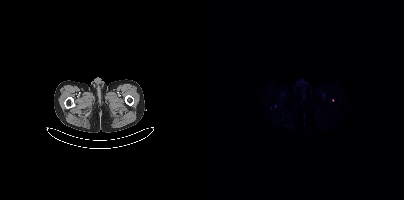
Two-panel axial: CT | PSMA PET, 68Ga tracer. PET matrix 200×200, 4.1 mm in-plane voxel size. Coordinates are pixels of the whole 404×200 image, on the PET (right) panel. Small PSMA-avid foci (2 to 4 PET voxels across) near (center x, center y): (332, 100); (275, 106); (270, 107).